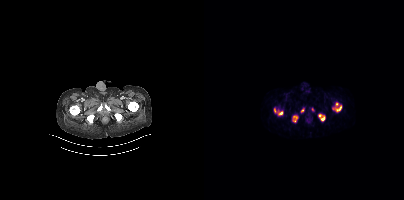
Technique: Two-panel axial: CT | PSMA PET, [68Ga]Ga-PSMA-11 tracer. acquired on Siemens Biograph mCT Flow 20.
Findings: Negative for PSMA-avid disease on this slice.